Paired axial CT (left) and PSMA PET (right), [18F]PSMA-1007 tracer. Acquired on Siemens Biograph mCT Flow 20.
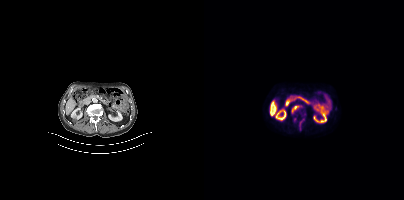
Coordinates are pixels of the whole 404×200 image, on the PET (right) panel. PSMA-avid tumor lesion bounding boxes (partial; 1 more focus not listed):
| # | x0 | y0 | x1 | y1 |
|---|---|---|---|---|
| 1 | 291 | 105 | 301 | 113 |
| 2 | 299 | 120 | 302 | 129 |